Paired axial CT (left) and PSMA PET (right), 68Ga-PSMA tracer. PET matrix 200×200, 4.1 mm in-plane voxel size.
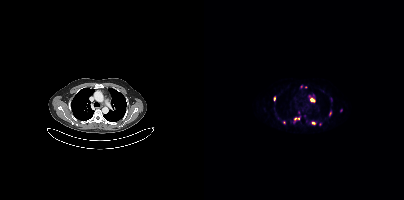
Coordinates are pixels of the whole 404×200 image, on the PET (right) panel. PSMA-avid tumor lesion bounding boxes (partial; 6 more foci not listed):
| # | x0 | y0 | x1 | y1 |
|---|---|---|---|---|
| 1 | 310 | 98 | 314 | 101 |
| 2 | 294 | 118 | 296 | 122 |
| 3 | 329 | 111 | 331 | 115 |
Small PSMA-avid foci (2 to 4 PET voxels across) near (center x, center y): (313, 123); (301, 86); (284, 122); (341, 110); (274, 99); (298, 118); (298, 112).